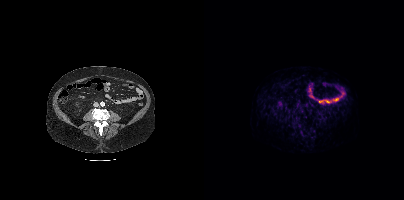
This slice has no annotated PSMA-avid lesion.